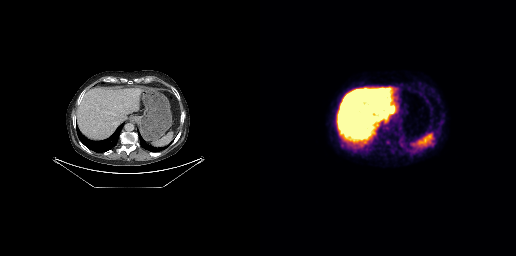
Paired axial CT (left) and PSMA PET (right), [18F]PSMA-1007 tracer. Acquired on GE Discovery 690.
Coordinates are pixels of the whole 516×256 image, on the PET (right) panel. PSMA-avid tumor lesion bounding boxes:
| # | x0 | y0 | x1 | y1 |
|---|---|---|---|---|
| 1 | 422 | 144 | 431 | 148 |
| 2 | 352 | 107 | 356 | 111 |
| 3 | 370 | 92 | 373 | 96 |
Small PSMA-avid focus (2 to 4 PET voxels across) near (center x, center y): (380, 91).